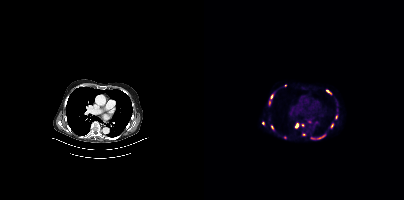
Two-panel axial: CT | PSMA PET, 68Ga-PSMA tracer. Acquired on Siemens Biograph mCT Flow 20. Slice position z = -1118 mm. PET matrix 200×200, 4.1 mm in-plane voxel size.
Coordinates are pixels of the whole 404×200 image, on the PET (right) panel. PSMA-avid tumor lesion bounding boxes (partial; 2 more foci not listed):
| # | x0 | y0 | x1 | y1 |
|---|---|---|---|---|
| 1 | 295 | 123 | 298 | 128 |
| 2 | 318 | 135 | 325 | 138 |
| 3 | 326 | 90 | 331 | 94 |
| 4 | 331 | 123 | 333 | 127 |
Small PSMA-avid foci (2 to 4 PET voxels across) near (center x, center y): (303, 125); (271, 96); (271, 127); (269, 102); (262, 123); (303, 134); (285, 85); (284, 137).